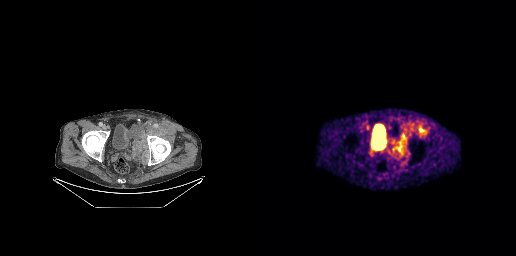
Coordinates are pixels of the whole 516×256 image, on the PET (right) panel. PSMA-avid tumor lesion bounding boxes (x1, y1, x2, y2): x1=393 y1=135 x2=408 y2=156; x1=415 y1=124 x2=427 y2=135.